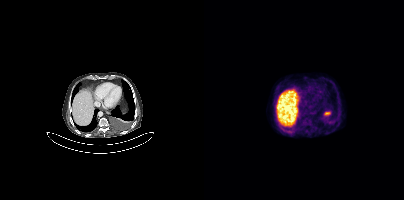
Findings: This slice has no annotated PSMA-avid lesion.
- Two-panel axial: CT | PSMA PET, 18F tracer
- slice 259 of 425
- PET matrix 200×200, 4.1 mm in-plane voxel size